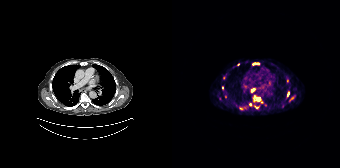
Findings: Coordinates are pixels of the whole 340×168 image, on the PET (right) panel. (showing 11 of 12 foci) PSMA-avid tumor lesion bounding boxes (x0, y0)-(x1, y1): (239, 106)-(243, 110); (255, 105)-(259, 109); (287, 78)-(288, 82); (287, 92)-(289, 96). Small PSMA-avid foci (2 to 4 PET voxels across) near (center x, center y): (258, 98); (252, 90); (254, 63); (250, 104); (222, 87); (257, 63); (238, 64).
Technique: Paired axial CT (left) and PSMA PET (right), 68Ga-PSMA tracer. slice position z = -499 mm. PET matrix 168×168, 4.1 mm in-plane voxel size.